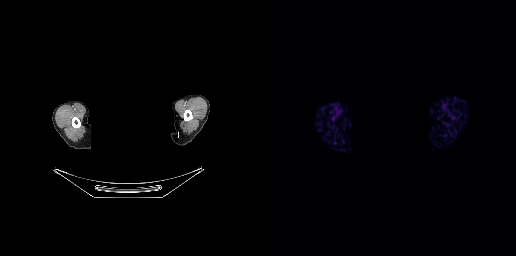
Negative for PSMA-avid disease on this slice. Two-panel axial: CT | PSMA PET, [68Ga]Ga-PSMA-11 tracer. Slice position z = -204 mm. PET matrix 256×256, 2.7 mm in-plane voxel size. Facial anatomy redacted by setting a rectangular region of the head to black.